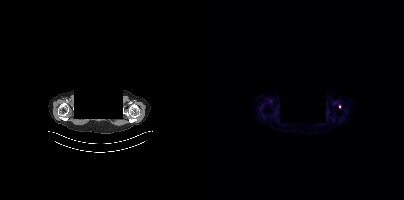
{"modality":"PSMA PET/CT","view":"axial","tracer":"18F-PSMA","image_size":[404,200],"boxes_on":"pet_panel","coord_format":"x0,y0,x1,y1","lesion_bboxes":[],"small_foci_centers":[[339,106]],"deidentification":"face masked with black rectangle"}